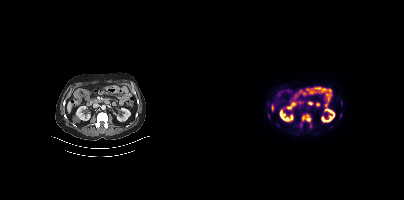
{"modality":"PSMA PET/CT","view":"axial","tracer":"[18F]PSMA-1007","image_size":[404,200],"boxes_on":"pet_panel","coord_format":"x0,y0,x1,y1","partial":true,"lesion_bboxes":[[302,114,311,122],[340,113,341,117],[268,114,269,118]]}